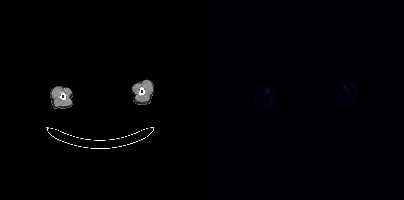
{"modality":"PSMA PET/CT","view":"axial","tracer":"68Ga","image_size":[404,200],"boxes_on":"pet_panel","coord_format":"x0,y0,x1,y1","psma_avid_lesions":false,"de-identification":"privacy mask over head"}